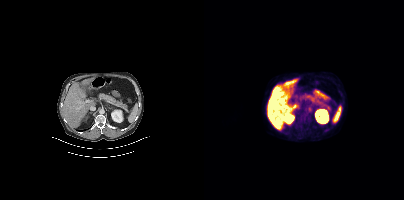
Findings: No PSMA-avid tumor lesions on this slice.
- Two-panel axial: CT | PSMA PET, [18F]PSMA-1007 tracer
- PET matrix 200×200, 4.1 mm in-plane voxel size